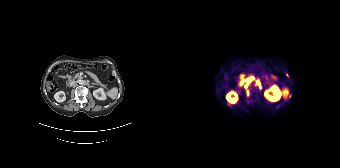
Technique: Paired axial CT (left) and PSMA PET (right), 68Ga-PSMA tracer. slice position z = -1326 mm.
Findings: Coordinates are pixels of the whole 340×168 image, on the PET (right) panel. (showing 4 of 5 foci) PSMA-avid tumor lesion bounding boxes (x0,y0,x1,y1): [255,79,261,88], [246,89,249,95], [245,81,250,87]. Small PSMA-avid focus (2 to 4 PET voxels across) near (center x, center y): (289, 96).